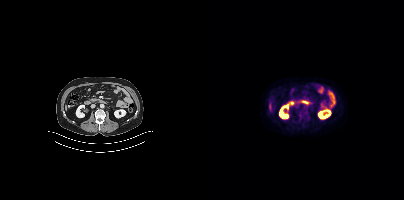
{"modality":"PSMA PET/CT","view":"axial","tracer":"18F-PSMA","image_size":[404,200],"boxes_on":"pet_panel","coord_format":"x0,y0,x1,y1","psma_avid_lesions":false}